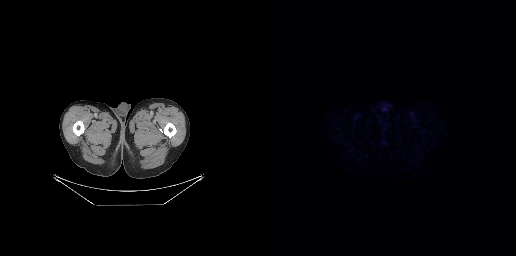
No tumor lesions annotated on this slice.